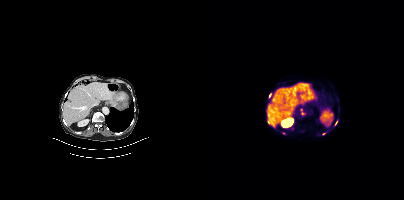
Paired axial CT (left) and PSMA PET (right), 68Ga-PSMA tracer. Acquired on Siemens Biograph mCT Flow 20. PET matrix 200×200, 4.1 mm in-plane voxel size. Coordinates are pixels of the whole 404×200 image, on the PET (right) panel. (showing 6 of 7 foci) PSMA-avid tumor lesion bounding boxes (x1, y1, x2, y2): x1=267 y1=120 x2=270 y2=124 | x1=334 y1=121 x2=337 y2=125. Small PSMA-avid foci (2 to 4 PET voxels across) near (center x, center y): (323, 134) | (284, 133) | (269, 95) | (302, 113).